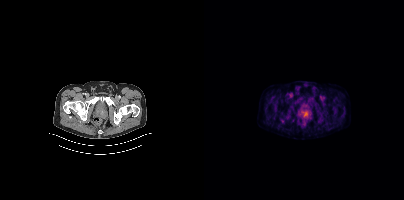
Coordinates are pixels of the whole 404×200 image, on the PET (right) panel. PSMA-avid tumor lesion bounding boxes:
| # | x0 | y0 | x1 | y1 |
|---|---|---|---|---|
| 1 | 302 | 111 | 308 | 116 |
Paired axial CT (left) and PSMA PET (right), 18F tracer. Acquired on Siemens Biograph mCT Flow 20. PET matrix 200×200, 4.1 mm in-plane voxel size.